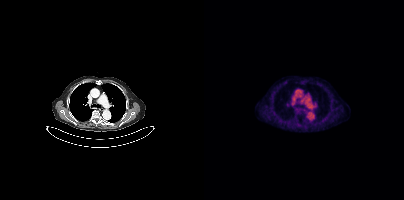
Technique: Two-panel axial: CT | PSMA PET, [18F]PSMA-1007 tracer. acquired on Siemens Biograph mCT Flow 20. slice position z = -1188 mm. PET matrix 200×200, 4.1 mm in-plane voxel size.
Findings: No tumor lesions annotated on this slice.